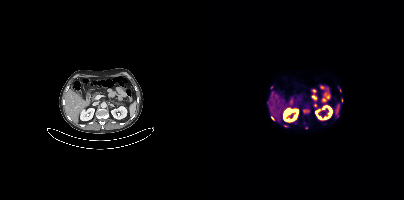
- Left: CT. Right: PSMA PET, same axial level, [18F]PSMA-1007 tracer
- PET matrix 200×200, 4.1 mm in-plane voxel size
Findings: Coordinates are pixels of the whole 404×200 image, on the PET (right) panel. (showing 7 of 8 foci) PSMA-avid tumor lesion bounding box (x0, y0)-(x1, y1): (304, 110)-(308, 112). Small PSMA-avid foci (2 to 4 PET voxels across) near (center x, center y): (272, 117); (272, 87); (267, 102); (285, 125); (306, 127); (315, 105).